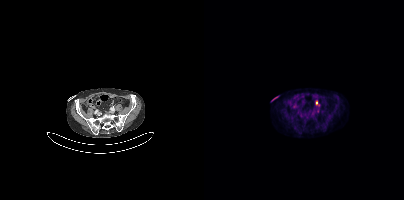
Findings: Coordinates are pixels of the whole 404×200 image, on the PET (right) panel. (showing 1 of 2 foci) Small PSMA-avid focus (2 to 4 PET voxels across) near (center x, center y): (316, 102).
- Paired axial CT (left) and PSMA PET (right), 18F tracer